Paired axial CT (left) and PSMA PET (right), 18F tracer. Acquired on Siemens Biograph mCT Flow 20. PET matrix 200×200, 4.1 mm in-plane voxel size.
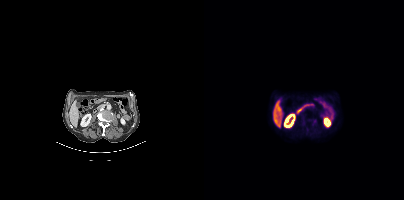
No PSMA-avid tumor lesions on this slice.